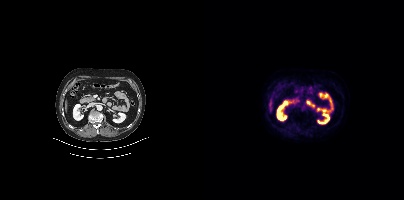
No tumor lesions annotated on this slice.